modality: PSMA PET/CT | tracer: [18F]PSMA-1007 | view: axial | PET matrix: 200×200
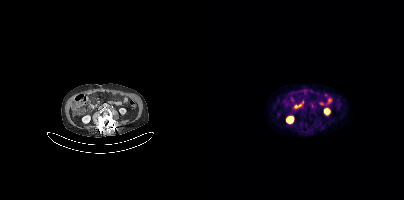
Coordinates are pixels of the whole 404×200 image, on the PET (right) panel. PSMA-avid tumor lesion bounding box (x0, y0)-(x1, y1): (310, 104)-(315, 108).